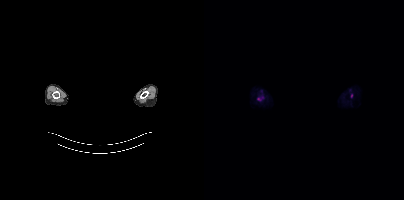
Any black rectangle over the head is a privacy mask, not anatomy. Two-panel axial: CT | PSMA PET, 18F tracer. Slice position z = -845 mm. PET matrix 200×200, 4.1 mm in-plane voxel size. Coordinates are pixels of the whole 404×200 image, on the PET (right) panel. PSMA-avid tumor lesion bounding box (x0,y0,x1,y1): [257,98,261,100]. Small PSMA-avid focus (2 to 4 PET voxels across) near (center x, center y): (351, 95).